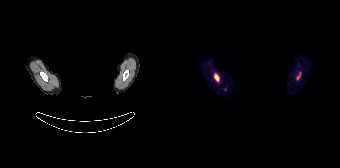
Technique: Two-panel axial: CT | PSMA PET, [68Ga]Ga-PSMA-11 tracer. slice position z = -654 mm.
Note: The face region was removed for patient privacy by blanking a rectangle over the head.
Findings: Coordinates are pixels of the whole 340×168 image, on the PET (right) panel. PSMA-avid tumor lesion bounding boxes (x0, y0)-(x1, y1): (214, 73)-(219, 81) | (297, 72)-(300, 79).